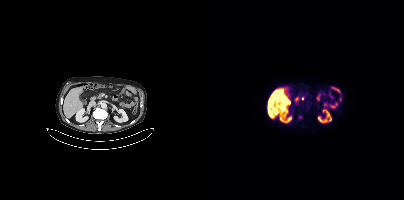
Left: CT. Right: PSMA PET, same axial level, 18F-PSMA tracer. Slice 194 of 431. Coordinates are pixels of the whole 404×200 image, on the PET (right) panel. Small PSMA-avid focus (2 to 4 PET voxels across) near (center x, center y): (300, 117).